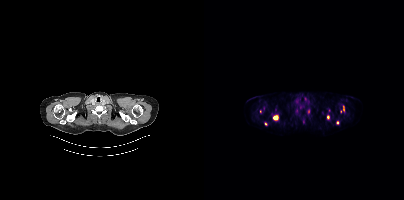
Coordinates are pixels of the whole 404×200 image, on the PET (right) panel. (showing 5 of 8 foci) PSMA-avid tumor lesion bounding boxes (x0,y0,x1,y1): [273,115,278,119], [327,115,329,119]. Small PSMA-avid foci (2 to 4 PET voxels across) near (center x, center y): (343, 109), (308, 111), (265, 123).